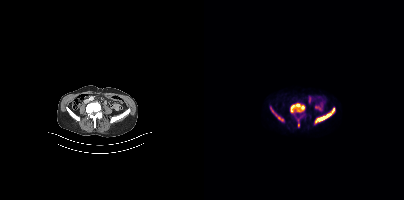
Coordinates are pixels of the whole 404×200 image, on the PET (right) panel. (showing 5 of 8 foci) PSMA-avid tumor lesion bounding boxes (x0, y0)-(x1, y1): (290, 103)-(305, 112); (315, 107)-(335, 123); (276, 115)-(281, 119). Small PSMA-avid foci (2 to 4 PET voxels across) near (center x, center y): (298, 124); (272, 111).